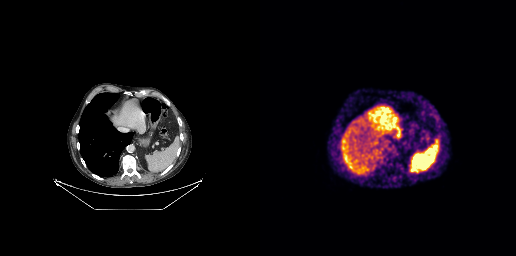
No tumor lesions annotated on this slice.